Technique: Paired axial CT (left) and PSMA PET (right), 18F-PSMA tracer. PET matrix 200×200, 4.1 mm in-plane voxel size.
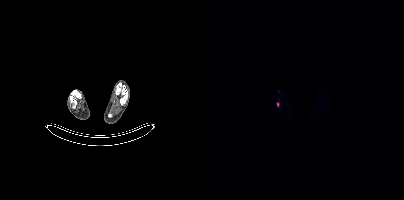
Findings: Coordinates are pixels of the whole 404×200 image, on the PET (right) panel. Small PSMA-avid focus (2 to 4 PET voxels across) near (center x, center y): (277, 104).